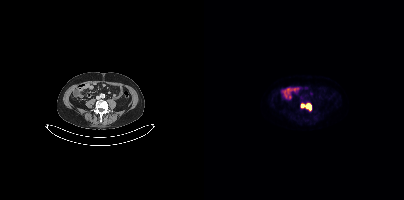
modality: PSMA PET/CT | tracer: 18F | view: axial
Coordinates are pixels of the whole 404×200 image, on the PET (right) panel. PSMA-avid tumor lesion bounding box (x1, y1, x2, y2): x1=306 y1=104 x2=311 y2=110. Small PSMA-avid focus (2 to 4 PET voxels across) near (center x, center y): (302, 105).